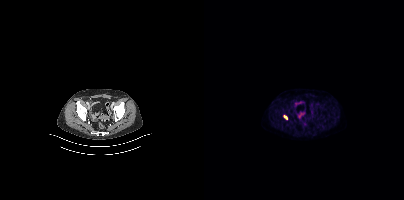
Coordinates are pixels of the whole 404×200 image, on the PET (right) panel. PSMA-avid tumor lesion bounding box (x1, y1, x2, y2): x1=283 y1=115 x2=287 y2=119. Two-panel axial: CT | PSMA PET, 18F-PSMA tracer. PET matrix 200×200, 4.1 mm in-plane voxel size.